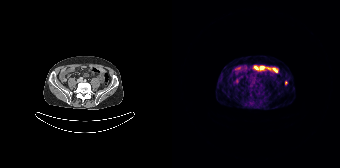
Coordinates are pixels of the whole 340×168 image, on the PET (right) panel. Small PSMA-avid focus (2 to 4 PET voxels across) near (center x, center y): (286, 82).
modality: PSMA PET/CT | tracer: [68Ga]Ga-PSMA-11 | view: axial | PET matrix: 168×168